Paired axial CT (left) and PSMA PET (right), 18F-PSMA tracer. Acquired on Siemens Biograph mCT Flow 20. Slice 408 of 425. De-identified by setting a box covering the face to black before release.
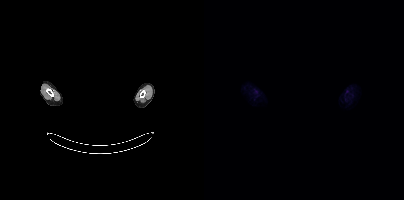
This slice has no annotated PSMA-avid lesion.